Left: CT. Right: PSMA PET, same axial level, [68Ga]Ga-PSMA-11 tracer.
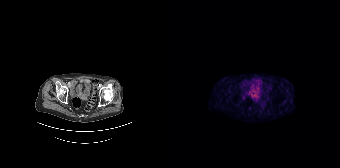
No tumor lesions annotated on this slice.